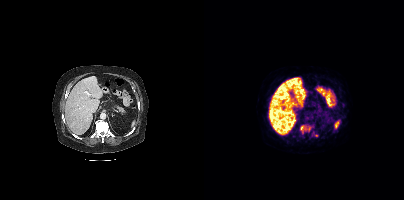
Coordinates are pixels of the whole 404×200 image, on the PET (right) panel. PSMA-avid tumor lesion bounding boxes:
| # | x0 | y0 | x1 | y1 |
|---|---|---|---|---|
| 1 | 300 | 125 | 310 | 132 |
Small PSMA-avid focus (2 to 4 PET voxels across) near (center x, center y): (316, 135).
Left: CT. Right: PSMA PET, same axial level, 68Ga-PSMA tracer. Acquired on Siemens Biograph mCT Flow 20. PET matrix 200×200, 4.1 mm in-plane voxel size.